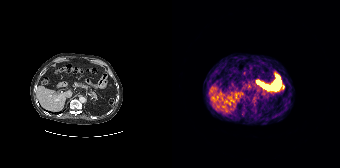
{"modality":"PSMA PET/CT","view":"axial","tracer":"[68Ga]Ga-PSMA-11","image_size":[340,168],"boxes_on":"pet_panel","coord_format":"x0,y0,x1,y1","psma_avid_lesions":false}